Left: CT. Right: PSMA PET, same axial level, 68Ga-PSMA tracer.
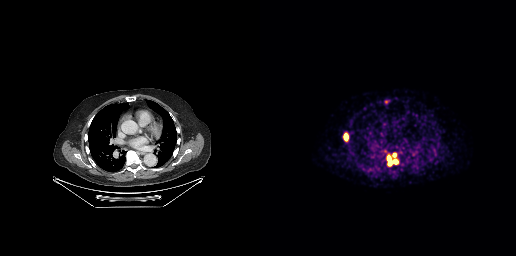
Coordinates are pixels of the whole 516×256 image, on the PET (right) panel. PSMA-avid tumor lesion bounding boxes (x0,y0,x1,y1): [387,155,398,165]; [344,134,347,140]; [392,153,396,157].